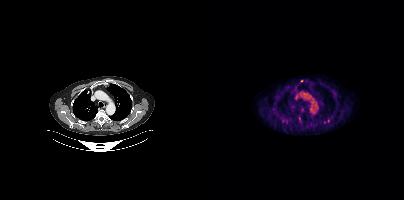
{"image_size":[404,200],"boxes_on":"pet_panel","coord_format":"x0,y0,x1,y1","partial":true,"lesion_bboxes":[],"small_foci_centers":[[301,80]],"modality":"PSMA PET/CT","view":"axial","tracer":"18F"}